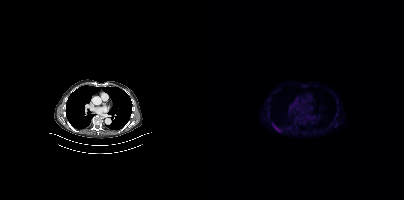
Coordinates are pixels of the whole 404×200 image, on the PET (right) panel. PSMA-avid tumor lesion bounding box (x0,y0,x1,y1): [273,125,280,131].
modality: PSMA PET/CT | tracer: 18F | view: axial | PET matrix: 200×200